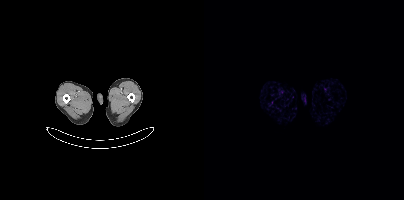
{"modality":"PSMA PET/CT","view":"axial","tracer":"[68Ga]Ga-PSMA-11","image_size":[404,200],"boxes_on":"pet_panel","coord_format":"x0,y0,x1,y1","psma_avid_lesions":false}